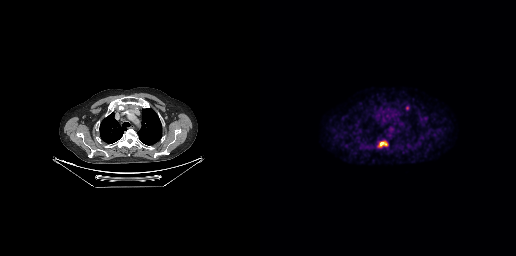
Coordinates are pixels of the whole 516×256 image, on the PET (right) panel. PSMA-avid tumor lesion bounding box (x0,y0,x1,y1): [378,141,387,147]. Small PSMA-avid focus (2 to 4 PET voxels across) near (center x, center y): (407, 107).